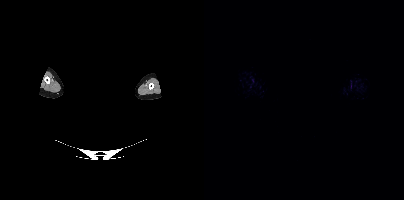
- Two-panel axial: CT | PSMA PET, 18F tracer
- acquired on Siemens Biograph mCT Flow 20
- PET matrix 200×200, 4.1 mm in-plane voxel size
- privacy masking over the head, with the pixels inside a rectangle set to black
Findings: No PSMA-avid tumor lesions on this slice.